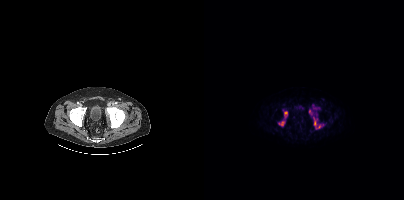
Coordinates are pixels of the whole 404×200 image, on the PET (right) panel. PSMA-avid tumor lesion bounding boxes (x0, y0)-(x1, y1): (314, 117)-(323, 128) / (283, 109)-(288, 117) / (309, 109)-(313, 115) / (279, 121)-(284, 125) / (314, 106)-(318, 109).